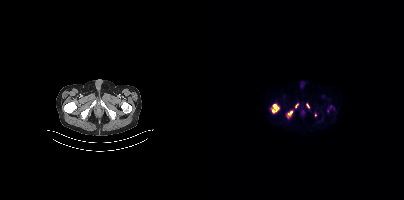
modality: PSMA PET/CT | tracer: 18F-PSMA | view: axial | PET matrix: 200×200
Coordinates are pixels of the whole 404×200 image, on the PET (right) panel. (showing 5 of 7 foci) PSMA-avid tumor lesion bounding boxes (x1, y1, x2, y2): x1=271 y1=104 x2=279 y2=112 | x1=287 y1=111 x2=292 y2=118. Small PSMA-avid foci (2 to 4 PET voxels across) near (center x, center y): (307, 105) | (296, 105) | (315, 114).